Technique: Paired axial CT (left) and PSMA PET (right), 18F tracer. slice position z = -213 mm.
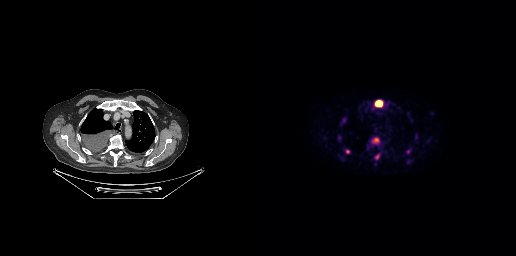
Findings: Coordinates are pixels of the whole 516×256 image, on the PET (right) panel. PSMA-avid tumor lesion bounding boxes (x0,y0,x1,y1): [374,99,383,107], [372,137,379,143], [343,118,345,122]. Small PSMA-avid foci (2 to 4 PET voxels across) near (center x, center y): (347, 151), (408, 151), (377, 156).